Technique: Paired axial CT (left) and PSMA PET (right), 18F tracer. slice position z = -293 mm.
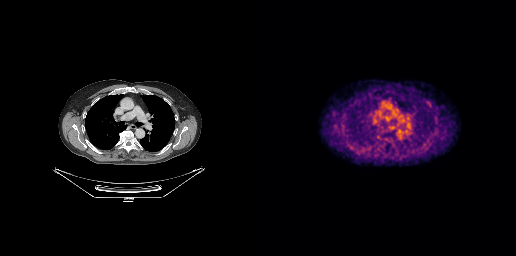
Findings: No tumor lesions annotated on this slice.